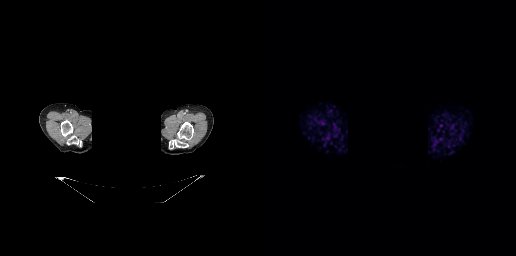
This slice has no annotated PSMA-avid lesion. Any black rectangle over the head is a privacy mask, not anatomy. Two-panel axial: CT | PSMA PET, 68Ga tracer. Slice position z = -263 mm.